Left: CT. Right: PSMA PET, same axial level, 18F tracer. Slice 75 of 263. PET matrix 256×256, 2.7 mm in-plane voxel size.
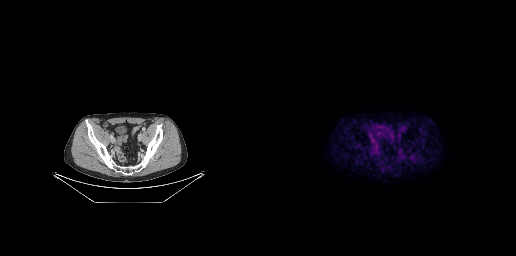
This slice has no annotated PSMA-avid lesion.